Left: CT. Right: PSMA PET, same axial level, 18F-PSMA tracer. PET matrix 200×200, 4.1 mm in-plane voxel size.
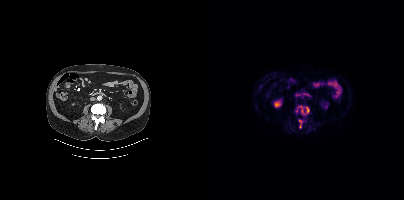
Coordinates are pixels of the whole 404×200 image, on the PET (right) panel. (showing 4 of 6 foci) PSMA-avid tumor lesion bounding boxes (x1, y1, x2, y2): x1=306 y1=107 x2=309 y2=113; x1=300 y1=106 x2=304 y2=114. Small PSMA-avid foci (2 to 4 PET voxels across) near (center x, center y): (300, 121); (300, 126).